- Two-panel axial: CT | PSMA PET, 18F-PSMA tracer
- slice position z = -851 mm
- PET matrix 256×256, 2.7 mm in-plane voxel size
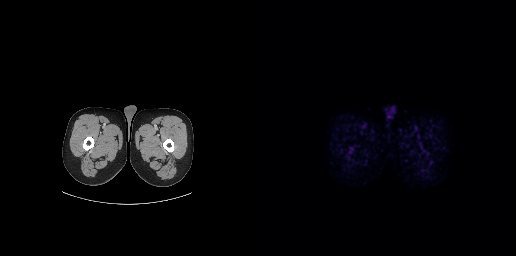
Findings: No PSMA-avid tumor lesions on this slice.